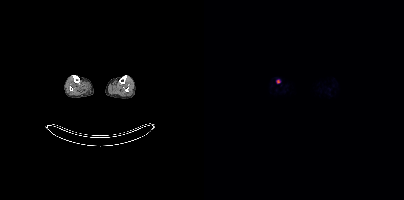
modality: PSMA PET/CT | tracer: 18F-PSMA | view: axial
Coordinates are pixels of the whole 404×200 image, on the PET (right) panel. Small PSMA-avid focus (2 to 4 PET voxels across) near (center x, center y): (278, 81).